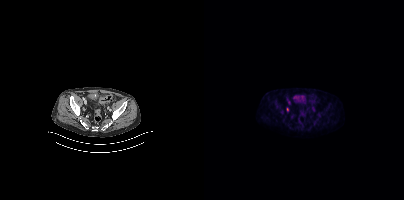
This slice has no annotated PSMA-avid lesion. Two-panel axial: CT | PSMA PET, [18F]PSMA-1007 tracer. Acquired on Siemens Biograph mCT Flow 20. Slice position z = -907 mm. PET matrix 200×200, 4.1 mm in-plane voxel size.